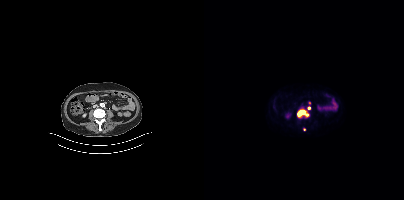
Coordinates are pixels of the whole 404×200 image, on the PET (right) panel. PSMA-avid tumor lesion bounding box (x0, y0)-(x1, y1): (297, 110)-(308, 116). Small PSMA-avid foci (2 to 4 PET voxels across) near (center x, center y): (309, 108) / (304, 129).